- Two-panel axial: CT | PSMA PET, [18F]PSMA-1007 tracer
- acquired on Siemens Biograph mCT Flow 20
- slice position z = -392 mm
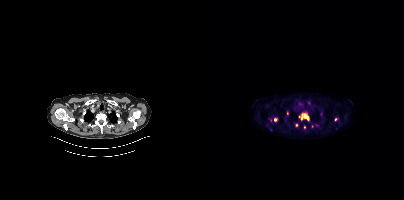
Findings: Coordinates are pixels of the whole 404×200 image, on the PET (right) panel. (showing 5 of 8 foci) PSMA-avid tumor lesion bounding box (x1, y1, x2, y2): x1=299 y1=114 x2=309 y2=120. Small PSMA-avid foci (2 to 4 PET voxels across) near (center x, center y): (275, 119) / (296, 125) / (335, 119) / (304, 127).